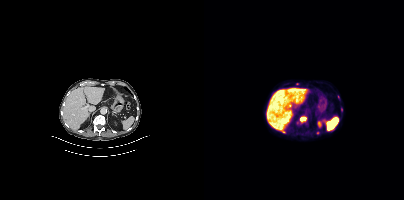
- Two-panel axial: CT | PSMA PET, [18F]PSMA-1007 tracer
- PET matrix 200×200, 4.1 mm in-plane voxel size
Findings: Coordinates are pixels of the whole 404×200 image, on the PET (right) panel. PSMA-avid tumor lesion bounding box (x0, y0)-(x1, y1): (300, 117)-(306, 121). Small PSMA-avid foci (2 to 4 PET voxels across) near (center x, center y): (283, 131) / (297, 83) / (341, 109).